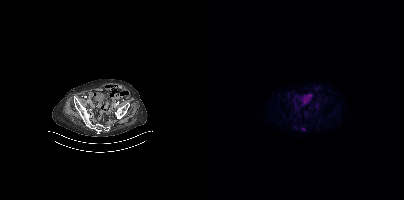
{"image_size":[404,200],"boxes_on":"pet_panel","coord_format":"x0,y0,x1,y1","lesion_bboxes":[],"small_foci_centers":[[303,129]],"modality":"PSMA PET/CT","view":"axial","tracer":"18F-PSMA"}